modality: PSMA PET/CT | tracer: [68Ga]Ga-PSMA-11 | view: axial
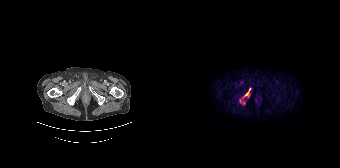
Coordinates are pixels of the whole 340×168 image, on the PET (right) panel. (showing 3 of 4 foci) PSMA-avid tumor lesion bounding box (x0, y0)-(x1, y1): (242, 88)-(250, 97). Small PSMA-avid foci (2 to 4 PET voxels across) near (center x, center y): (241, 82) | (243, 103).